An anonymization step blacked out a rectangle over the head in this scan. Left: CT. Right: PSMA PET, same axial level, [18F]PSMA-1007 tracer. PET matrix 200×200, 4.1 mm in-plane voxel size.
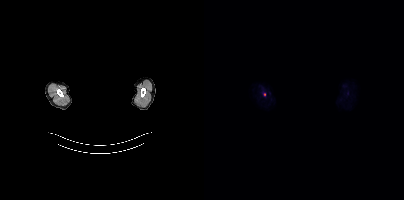
Coordinates are pixels of the whole 404×200 image, on the PET (right) panel. Small PSMA-avid focus (2 to 4 PET voxels across) near (center x, center y): (264, 94).